An anonymization step blacked out a rectangle over the head in this scan. Paired axial CT (left) and PSMA PET (right), 18F tracer. Slice 163 of 165. PET matrix 168×168, 4.1 mm in-plane voxel size.
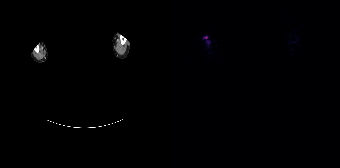
No tumor lesions annotated on this slice.